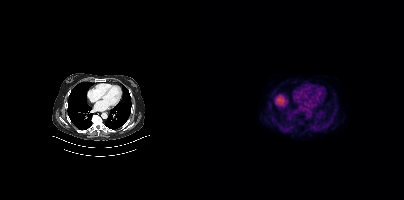
modality: PSMA PET/CT | tracer: 18F | view: axial | PET matrix: 200×200
Negative for PSMA-avid disease on this slice.